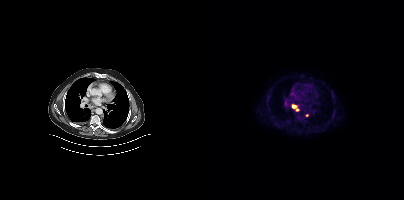
{"image_size":[404,200],"boxes_on":"pet_panel","coord_format":"x0,y0,x1,y1","partial":true,"lesion_bboxes":[[292,104,299,110]],"modality":"PSMA PET/CT","view":"axial","tracer":"18F"}